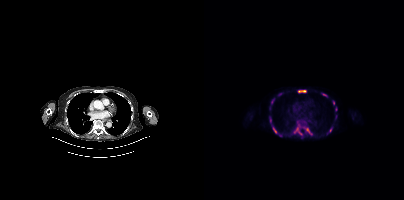
Coordinates are pixels of the whole 404×200 image, on the PET (right) panel. (showing 12 of 15 foci) PSMA-avid tumor lesion bounding boxes (x0, y0)-(x1, y1): (293, 127)-(303, 138) | (298, 90)-(306, 92) | (269, 119)-(273, 126) | (279, 92)-(283, 95) | (329, 128)-(332, 132) | (273, 128)-(276, 133) | (307, 128)-(309, 132). Small PSMA-avid foci (2 to 4 PET voxels across) near (center x, center y): (324, 95) | (272, 101) | (336, 108) | (333, 102) | (299, 124).